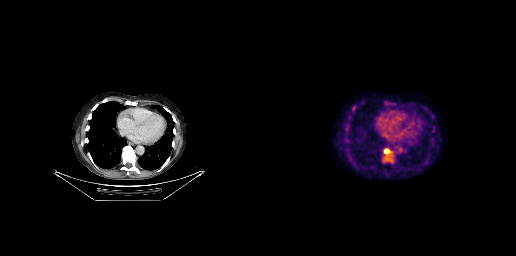
Coordinates are pixels of the whole 516×256 image, on the PET (right) panel. PSMA-avid tumor lesion bounding boxes (x1, y1, x2, y2): x1=382 y1=156 x2=387 y2=163 / x1=384 y1=149 x2=389 y2=153. Two-panel axial: CT | PSMA PET, 18F tracer. Acquired on GE Discovery 690. Slice 197 of 299. PET matrix 256×256, 2.7 mm in-plane voxel size.